Technique: Paired axial CT (left) and PSMA PET (right), 18F tracer. slice position z = -1335 mm. PET matrix 200×200, 4.1 mm in-plane voxel size.
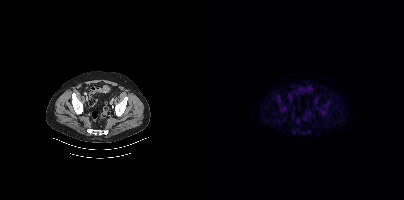
Findings: Coordinates are pixels of the whole 404×200 image, on the PET (right) panel. PSMA-avid tumor lesion bounding boxes (x0, y0)-(x1, y1): (320, 108)-(326, 115); (279, 107)-(286, 111); (276, 95)-(280, 103). Small PSMA-avid foci (2 to 4 PET voxels across) near (center x, center y): (308, 131); (327, 102).